Left: CT. Right: PSMA PET, same axial level, [18F]PSMA-1007 tracer. Slice 222 of 263.
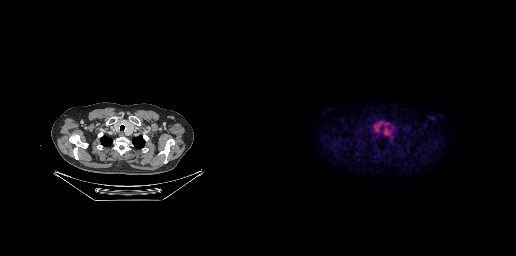
No tumor lesions annotated on this slice.